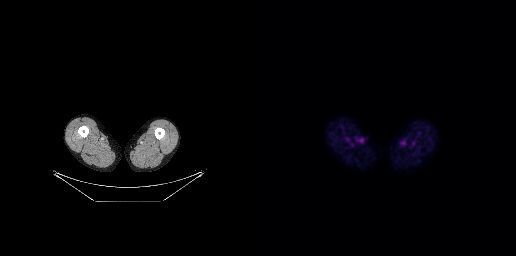
Findings: This slice has no annotated PSMA-avid lesion.
Technique: Paired axial CT (left) and PSMA PET (right), 18F tracer. acquired on GE Discovery 690. slice position z = -900 mm. PET matrix 256×256, 2.7 mm in-plane voxel size.